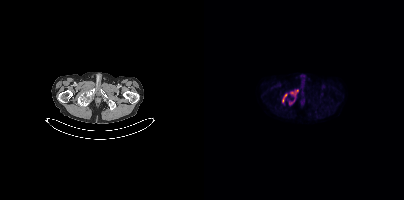
Coordinates are pixels of the whole 404×200 image, on the PET (right) panel. PSMA-avid tumor lesion bounding boxes (x0,y0,x1,y1): [289,90,298,105] [282,94,286,102].